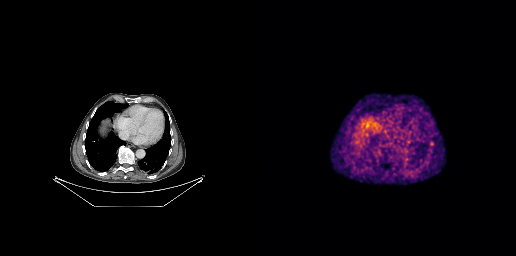
{"modality":"PSMA PET/CT","view":"axial","tracer":"[68Ga]Ga-PSMA-11","image_size":[516,256],"boxes_on":"pet_panel","coord_format":"x0,y0,x1,y1","lesion_bboxes":[[430,141,433,145]]}